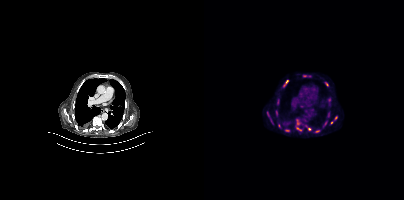
{"modality":"PSMA PET/CT","view":"axial","tracer":"[18F]PSMA-1007","image_size":[404,200],"boxes_on":"pet_panel","coord_format":"x0,y0,x1,y1","partial":true,"lesion_bboxes":[[296,119,302,131],[267,111,272,122],[330,116,337,124],[283,80,288,86],[305,125,311,130],[285,129,289,131],[315,130,319,132]],"small_foci_centers":[[326,83],[328,114],[326,122],[278,104],[304,75]]}